Technique: Paired axial CT (left) and PSMA PET (right), 18F-PSMA tracer. PET matrix 200×200, 4.1 mm in-plane voxel size.
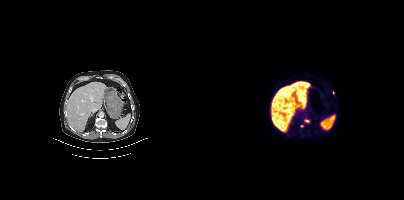
Findings: Coordinates are pixels of the whole 404×200 image, on the PET (right) panel. Small PSMA-avid focus (2 to 4 PET voxels across) near (center x, center y): (307, 120).